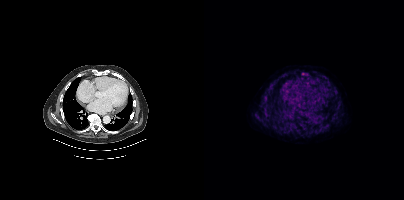
modality: PSMA PET/CT | tracer: [18F]PSMA-1007 | view: axial | PET matrix: 200×200
Coordinates are pixels of the whole 404×200 image, on the PET (right) panel. Small PSMA-avid foci (2 to 4 PET voxels across) near (center x, center y): (303, 73) | (306, 74).